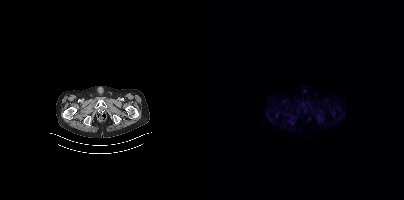
No tumor lesions annotated on this slice. Paired axial CT (left) and PSMA PET (right), 18F tracer. Slice 34 of 401. PET matrix 200×200, 4.1 mm in-plane voxel size.